Paired axial CT (left) and PSMA PET (right), 18F tracer. Acquired on Siemens Biograph mCT Flow 20. PET matrix 200×200, 4.1 mm in-plane voxel size.
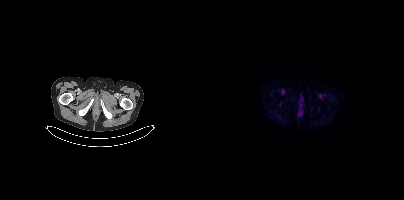
No tumor lesions annotated on this slice.